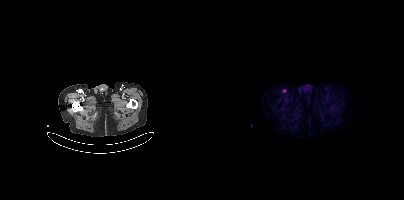
- Paired axial CT (left) and PSMA PET (right), 18F-PSMA tracer
- slice position z = -1592 mm
- PET matrix 200×200, 4.1 mm in-plane voxel size
Findings: Coordinates are pixels of the whole 404×200 image, on the PET (right) panel. Small PSMA-avid focus (2 to 4 PET voxels across) near (center x, center y): (284, 90).